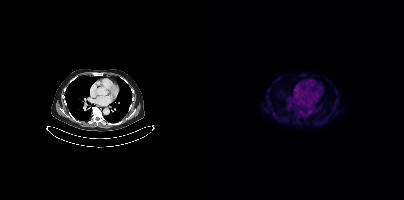
No tumor lesions annotated on this slice.